Technique: Two-panel axial: CT | PSMA PET, 18F-PSMA tracer. slice position z = -1282 mm.
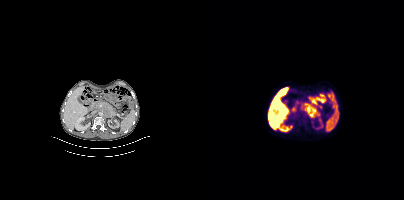
Findings: Coordinates are pixels of the whole 404×200 image, on the PET (right) panel. PSMA-avid tumor lesion bounding box (x0,y0,x1,y1): [304,103,318,118].